modality: PSMA PET/CT | tracer: [18F]PSMA-1007 | view: axial
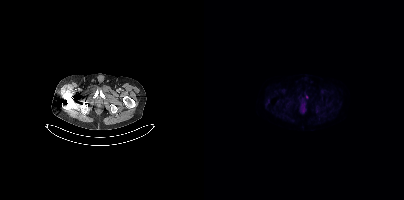
This slice has no annotated PSMA-avid lesion.